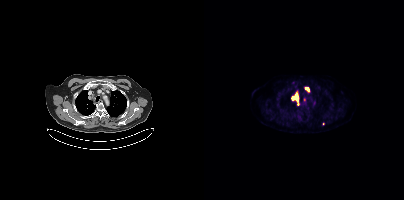
{"modality":"PSMA PET/CT","view":"axial","tracer":"[18F]PSMA-1007","image_size":[404,200],"boxes_on":"pet_panel","coord_format":"x0,y0,x1,y1","partial":true,"lesion_bboxes":[[292,93,298,101],[305,87,309,91]],"small_foci_centers":[[323,123]]}